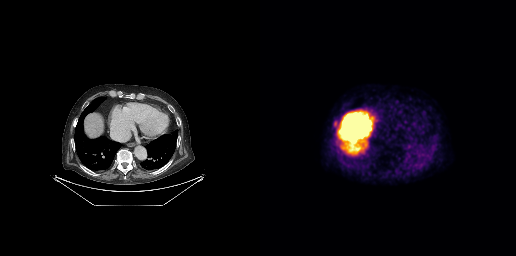
Left: CT. Right: PSMA PET, same axial level, 18F tracer. Slice 164 of 263. PET matrix 256×256, 2.7 mm in-plane voxel size. Coordinates are pixels of the whole 516×256 image, on the PET (right) panel. PSMA-avid tumor lesion bounding box (x1, y1, x2, y2): x1=334 y1=121 x2=339 y2=127.